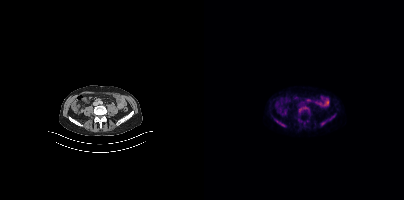
- Paired axial CT (left) and PSMA PET (right), [18F]PSMA-1007 tracer
- PET matrix 200×200, 4.1 mm in-plane voxel size
Findings: Coordinates are pixels of the whole 404×200 image, on the PET (right) panel. PSMA-avid tumor lesion bounding boxes (x0,y0,x1,y1): [321,121,325,125] [277,121,284,126].